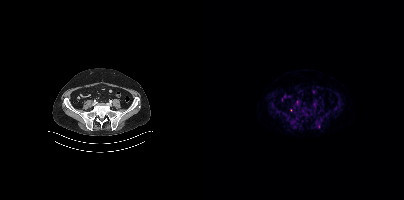
- Two-panel axial: CT | PSMA PET, 18F-PSMA tracer
- slice position z = -230 mm
- PET matrix 200×200, 4.1 mm in-plane voxel size
Findings: Only PSMA-avid lesion pieces thinner than 2 PET voxels on this slice (not listed).